Left: CT. Right: PSMA PET, same axial level, [18F]PSMA-1007 tracer.
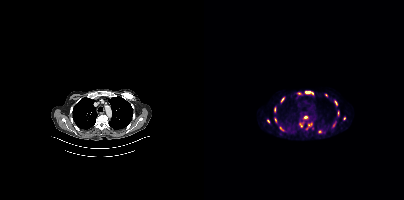
Coordinates are pixels of the whole 404×200 image, on the PET (right) panel. PSMA-avid tumor lesion bounding boxes (x0,y0,x1,y1): [304,90,314,95], [297,92,302,95], [274,107,276,112], [308,123,312,126], [334,100,337,105], [267,119,269,123], [274,118,276,122], [299,123,302,127]. Small PSMA-avid foci (2 to 4 PET voxels across) near (center x, center y): (305, 117), (281, 128), (326, 95), (344, 118), (333, 125), (306, 128).